- Paired axial CT (left) and PSMA PET (right), 18F tracer
- acquired on GE Discovery 690
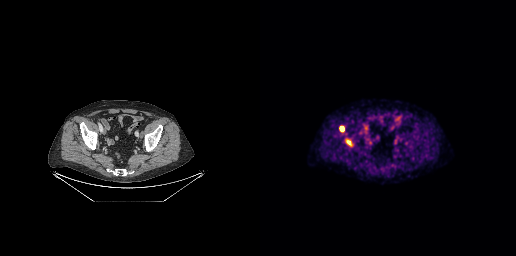
Findings: Coordinates are pixels of the whole 516×256 image, on the PET (right) panel. PSMA-avid tumor lesion bounding box (x0, y0)-(x1, y1): (346, 139)-(351, 144). Small PSMA-avid focus (2 to 4 PET voxels across) near (center x, center y): (341, 128).